modality: PSMA PET/CT | tracer: [18F]PSMA-1007 | view: axial
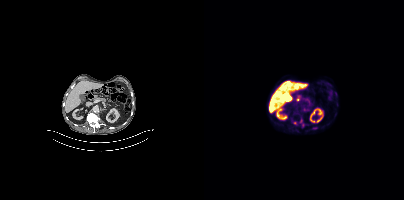
Coordinates are pixels of the whole 404×200 image, on the PET (right) panel. Small PSMA-avid foci (2 to 4 PET voxels across) near (center x, center y): (315, 128) | (301, 120) | (295, 123) | (302, 125).